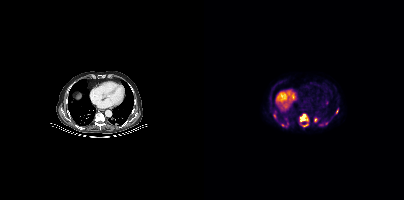
Coordinates are pixels of the whole 404×200 image, on the PET (right) panel. PSMA-avid tumor lesion bounding boxes (x0, y0)-(x1, y1): (300, 114)-(308, 121); (314, 118)-(317, 122); (281, 124)-(287, 126). Small PSMA-avid foci (2 to 4 PET voxels across) near (center x, center y): (336, 111); (274, 116); (287, 123); (303, 125); (326, 123); (307, 124); (320, 124).
modality: PSMA PET/CT | tracer: 18F | view: axial